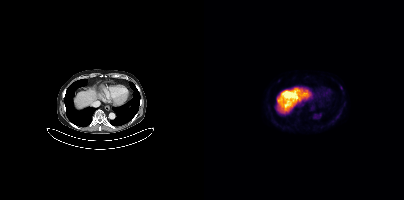
{"modality":"PSMA PET/CT","view":"axial","tracer":"18F","image_size":[404,200],"boxes_on":"pet_panel","coord_format":"x0,y0,x1,y1","partial":true,"lesion_bboxes":[]}